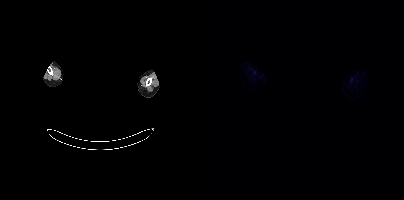
No tumor lesions annotated on this slice.
Head region blanked for anonymization (face removed).